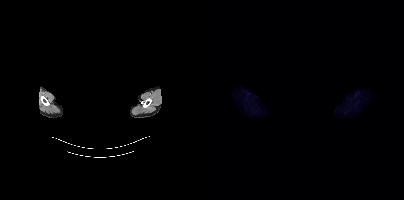
No tumor lesions annotated on this slice.
The head region is masked for de-identification.